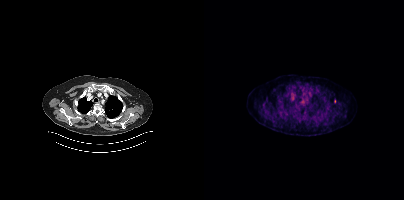
Left: CT. Right: PSMA PET, same axial level, [18F]PSMA-1007 tracer. Acquired on Siemens Biograph mCT Flow 20. Coordinates are pixels of the whole 404×200 image, on the PET (right) panel. Small PSMA-avid focus (2 to 4 PET voxels across) near (center x, center y): (334, 101).